Technique: Two-panel axial: CT | PSMA PET, [18F]PSMA-1007 tracer. acquired on Siemens Biograph mCT Flow 20. slice 284 of 454. PET matrix 200×200, 4.1 mm in-plane voxel size.
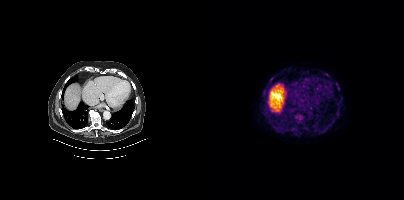
Findings: Coordinates are pixels of the whole 404×200 image, on the PET (right) panel. (showing 1 of 4 foci) Small PSMA-avid focus (2 to 4 PET voxels across) near (center x, center y): (299, 118).